Technique: Paired axial CT (left) and PSMA PET (right), [18F]PSMA-1007 tracer. slice position z = -1450 mm. PET matrix 200×200, 4.1 mm in-plane voxel size.
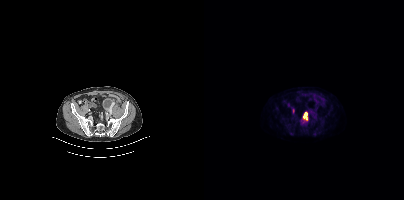
Findings: Coordinates are pixels of the whole 404×200 image, on the PET (right) panel. PSMA-avid tumor lesion bounding box (x0,y0,x1,y1): [303,112,307,120].